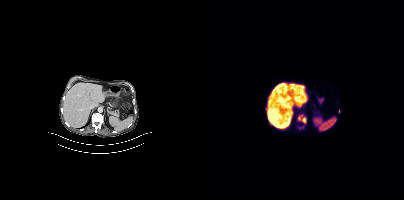
Two-panel axial: CT | PSMA PET, [18F]PSMA-1007 tracer. Acquired on Siemens Biograph mCT Flow 20. Slice position z = -522 mm.
Coordinates are pixels of the whole 404×200 image, on the PET (right) panel. PSMA-avid tumor lesion bounding boxes (partial; 1 more focus not listed):
| # | x0 | y0 | x1 | y1 |
|---|---|---|---|---|
| 1 | 302 | 117 | 305 | 123 |
| 2 | 298 | 115 | 302 | 120 |